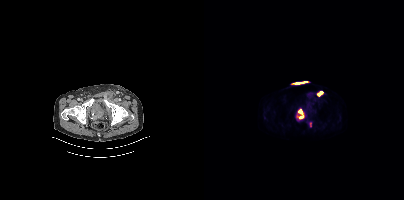
Coordinates are pixels of the whole 404×200 image, on the PET (right) panel. PSMA-avid tumor lesion bounding boxes (x0, y0)-(x1, y1): (298, 109)-(303, 118); (317, 91)-(323, 96). Paired axial CT (left) and PSMA PET (right), 18F tracer.